- Paired axial CT (left) and PSMA PET (right), 68Ga-PSMA tracer
- slice position z = -1366 mm
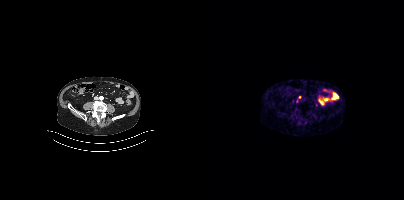
Findings: Coordinates are pixels of the whole 404×200 image, on the PET (right) panel. (showing 1 of 2 foci) Small PSMA-avid focus (2 to 4 PET voxels across) near (center x, center y): (299, 97).